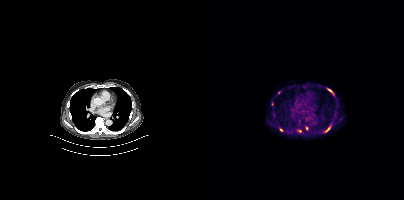
Coordinates are pixels of the whole 404×200 image, on the PET (right) panel. (showing 6 of 7 foci) PSMA-avid tumor lesion bounding boxes (x0,y0,x1,y1): [325,127,330,132], [327,88,333,94]. Small PSMA-avid foci (2 to 4 PET voxels across) near (center x, center y): (281, 129), (306, 128), (299, 131), (278, 92).
modality: PSMA PET/CT | tracer: 18F | view: axial | PET matrix: 200×200